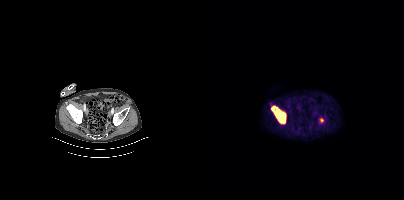
Coordinates are pixels of the whole 404×200 image, on the PET (right) panel. PSMA-avid tumor lesion bounding boxes (x0,y0,x1,y1): [271,105,286,124]; [319,118,324,123].